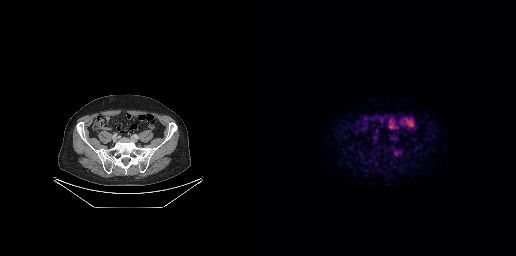
Coordinates are pixels of the whole 516×256 image, on the PET (right) panel. PSMA-avid tumor lesion bounding box (x0,y0,x1,y1): [390,135,394,139].
modality: PSMA PET/CT | tracer: 18F | view: axial | PET matrix: 256×256